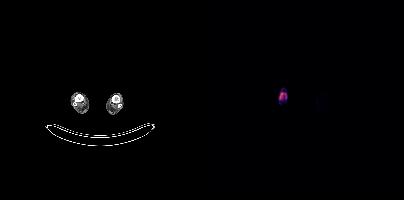
Coordinates are pixels of the whole 404×200 image, on the PET (right) panel. PSMA-avid tumor lesion bounding box (x0, y0)-(x1, y1): (279, 92)-(286, 99).